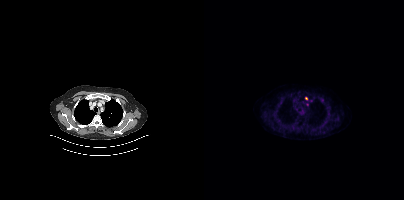
Coordinates are pixels of the whole 404×200 image, on the PET (right) panel. Small PSMA-avid focus (2 to 4 PET voxels across) near (center x, center y): (306, 98).